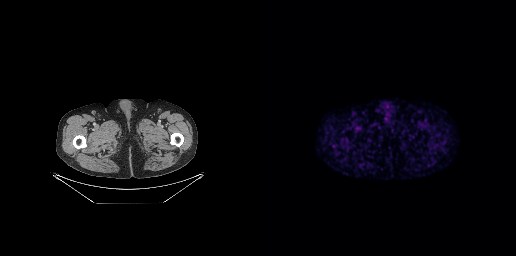
Left: CT. Right: PSMA PET, same axial level, [18F]PSMA-1007 tracer. Negative for PSMA-avid disease on this slice.